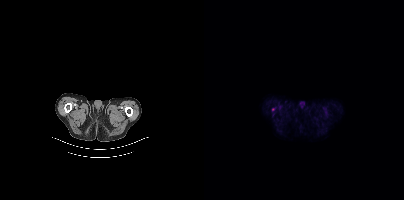
{"modality":"PSMA PET/CT","view":"axial","tracer":"[18F]PSMA-1007","image_size":[404,200],"boxes_on":"pet_panel","coord_format":"x0,y0,x1,y1","partial":true,"lesion_bboxes":[]}